Two-panel axial: CT | PSMA PET, 18F-PSMA tracer. Acquired on Siemens Biograph mCT Flow 20.
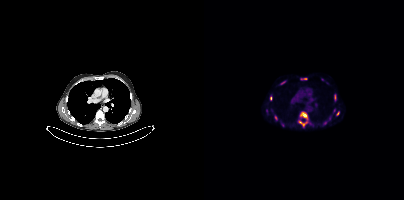
Coordinates are pixels of the whole 404×200 image, on the PET (right) panel. PSMA-avid tumor lesion bounding boxes (partial; 1 more focus not listed):
| # | x0 | y0 | x1 | y1 |
|---|---|---|---|---|
| 1 | 298 | 112 | 308 | 127 |
| 2 | 334 | 94 | 336 | 100 |
| 3 | 274 | 115 | 277 | 120 |
| 4 | 270 | 96 | 272 | 100 |
| 5 | 336 | 111 | 339 | 115 |
| 6 | 301 | 78 | 306 | 79 |
Small PSMA-avid foci (2 to 4 PET voxels across) near (center x, center y): (325, 123); (266, 110); (334, 110).